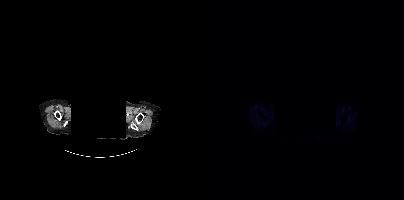
{"modality":"PSMA PET/CT","view":"axial","tracer":"18F-PSMA","image_size":[404,200],"boxes_on":"pet_panel","coord_format":"x0,y0,x1,y1","psma_avid_lesions":false,"redaction":"privacy mask over head"}